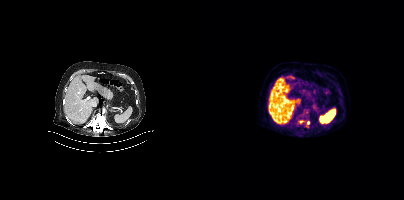
Coordinates are pixels of the whole 404×200 image, on the PET (right) panel. PSMA-avid tumor lesion bounding box (x0, y0)-(x1, y1): (306, 121)-(309, 127). Small PSMA-avid focus (2 to 4 PET voxels across) near (center x, center y): (301, 121).